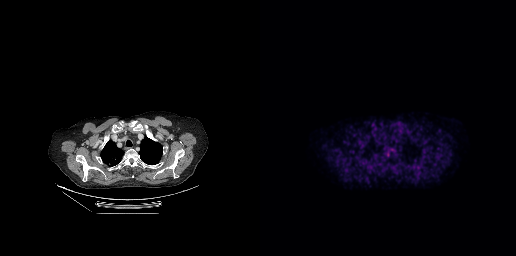
modality: PSMA PET/CT | tracer: 18F | view: axial | PET matrix: 256×256
Coordinates are pixels of the whole 516×256 image, on the PET (right) panel. PSMA-avid tumor lesion bounding box (x0,y0,x1,y1): [392,164,396,168].